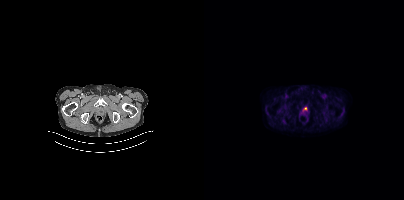
Left: CT. Right: PSMA PET, same axial level, [18F]PSMA-1007 tracer. Coordinates are pixels of the whole 404×200 image, on the PET (right) panel. Small PSMA-avid focus (2 to 4 PET voxels across) near (center x, center y): (304, 108).